- a rectangle over the head was blacked out to remove identifiable facial features
- Two-panel axial: CT | PSMA PET, [18F]PSMA-1007 tracer
- slice 409 of 454
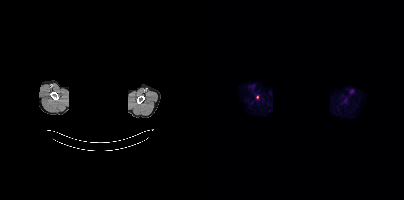
Findings: Coordinates are pixels of the whole 404×200 image, on the PET (right) panel. Small PSMA-avid focus (2 to 4 PET voxels across) near (center x, center y): (257, 97).